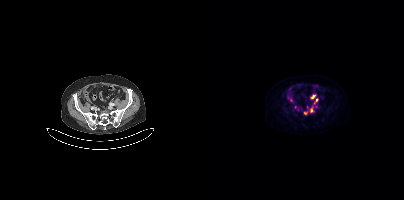
{"image_size":[404,200],"boxes_on":"pet_panel","coord_format":"x0,y0,x1,y1","partial":true,"lesion_bboxes":[[311,95,315,98],[314,99,317,103]],"small_foci_centers":[[311,110],[305,113]],"modality":"PSMA PET/CT","view":"axial","tracer":"18F-PSMA"}